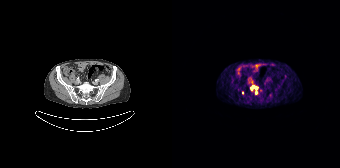
Paired axial CT (left) and PSMA PET (right), [68Ga]Ga-PSMA-11 tracer. PET matrix 168×168, 4.1 mm in-plane voxel size.
Coordinates are pixels of the whole 340×168 image, on the PET (right) panel. PSMA-avid tumor lesion bounding boxes:
| # | x0 | y0 | x1 | y1 |
|---|---|---|---|---|
| 1 | 251 | 86 | 256 | 89 |
Small PSMA-avid foci (2 to 4 PET voxels across) near (center x, center y): (256, 92); (242, 92).